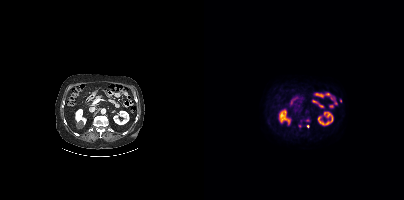
- Left: CT. Right: PSMA PET, same axial level, 18F-PSMA tracer
Findings: Only PSMA-avid lesion pieces thinner than 2 PET voxels on this slice (not listed).